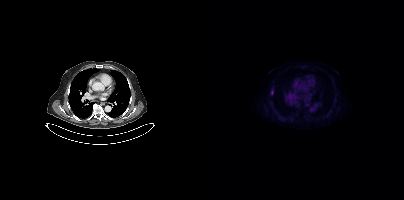
Coordinates are pixels of the whole 404×200 image, on the PET (right) panel. PSMA-avid tumor lesion bounding box (x0, y0)-(x1, y1): (271, 90)-(273, 94).